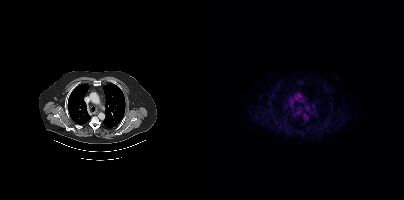
Findings: No PSMA-avid tumor lesions on this slice.
- Two-panel axial: CT | PSMA PET, 18F tracer
- acquired on Siemens Biograph mCT Flow 20